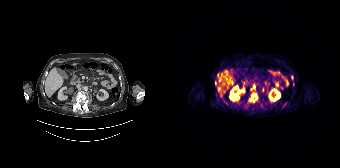
{"modality":"PSMA PET/CT","view":"axial","tracer":"68Ga-PSMA","image_size":[340,168],"boxes_on":"pet_panel","coord_format":"x0,y0,x1,y1","partial":true,"lesion_bboxes":[[249,93,257,101]],"small_foci_centers":[[215,82],[261,105],[253,86],[226,103]]}